Two-panel axial: CT | PSMA PET, 18F-PSMA tracer. Acquired on Siemens Biograph 64-4R TruePoint. Slice position z = -1308 mm.
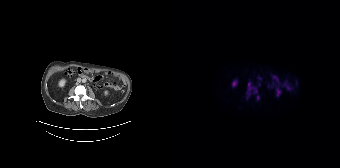
Coordinates are pixels of the whole 340×168 image, on the PET (right) panel. PSMA-avid tumor lesion bounding boxes (x1, y1, x2, y2): x1=246 y1=82 x2=257 y2=99 | x1=256 y1=95 x2=259 y2=100. Small PSMA-avid focus (2 to 4 PET voxels across) near (center x, center y): (259, 84).